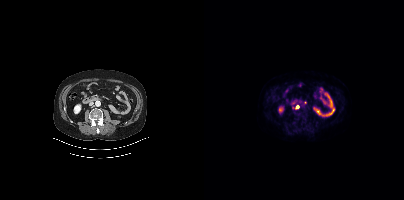
Coordinates are pixels of the whole 404×200 image, on the PET (right) panel. PSMA-avid tumor lesion bounding box (x1, y1, x2, y2): x1=292 y1=106 x2=298 y2=108. Small PSMA-avid focus (2 to 4 PET voxels across) near (center x, center y): (305, 102).